- Paired axial CT (left) and PSMA PET (right), 18F tracer
- acquired on Siemens Biograph mCT Flow 20
- slice 208 of 421
- PET matrix 200×200, 4.1 mm in-plane voxel size
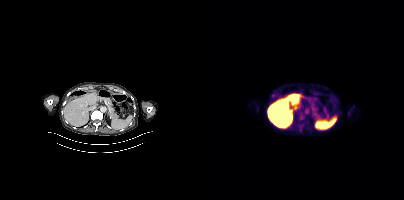
Findings: No tumor lesions annotated on this slice.